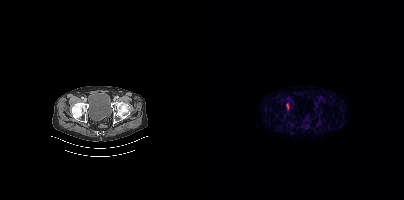
{"image_size":[404,200],"boxes_on":"pet_panel","coord_format":"x0,y0,x1,y1","lesion_bboxes":[[286,104,288,109]],"modality":"PSMA PET/CT","view":"axial","tracer":"[18F]PSMA-1007"}